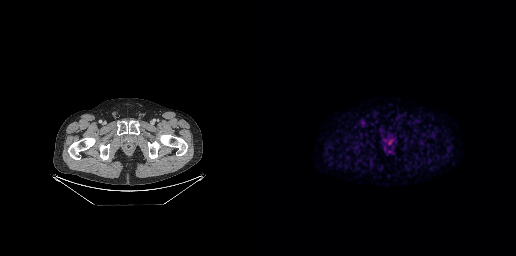
Coordinates are pixels of the whole 516×256 image, on the PET (right) panel. Small PSMA-avid focus (2 to 4 PET voxels across) near (center x, center y): (393, 139). Left: CT. Right: PSMA PET, same axial level, 18F-PSMA tracer.